Paired axial CT (left) and PSMA PET (right), 18F tracer. Slice 94 of 263.
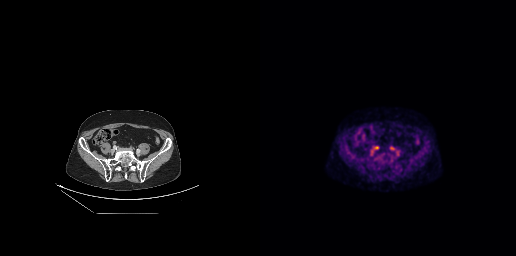
Coordinates are pixels of the whole 516×256 image, on the PET (right) panel. Small PSMA-avid focus (2 to 4 PET voxels across) near (center x, center y): (376, 147).